Two-panel axial: CT | PSMA PET, [68Ga]Ga-PSMA-11 tracer. Acquired on Siemens Biograph mCT Flow 20.
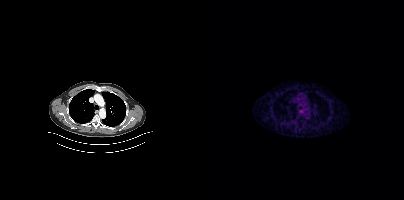
No tumor lesions annotated on this slice.